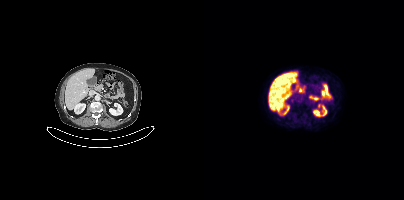
{"modality":"PSMA PET/CT","view":"axial","tracer":"18F","image_size":[404,200],"boxes_on":"pet_panel","coord_format":"x0,y0,x1,y1","psma_avid_lesions":false}